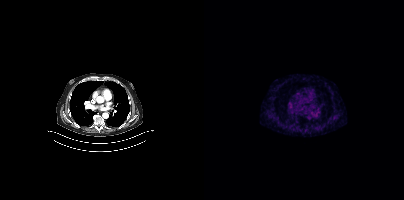
- Left: CT. Right: PSMA PET, same axial level, [68Ga]Ga-PSMA-11 tracer
- PET matrix 200×200, 4.1 mm in-plane voxel size
Findings: Negative for PSMA-avid disease on this slice.